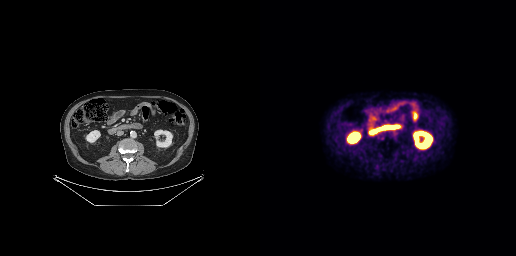
Technique: Two-panel axial: CT | PSMA PET, 18F-PSMA tracer. slice position z = -453 mm.
Findings: This slice has no annotated PSMA-avid lesion.